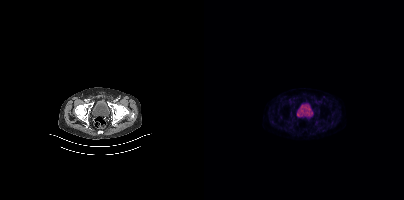
No PSMA-avid tumor lesions on this slice.
modality: PSMA PET/CT | tracer: 18F-PSMA | view: axial | PET matrix: 200×200